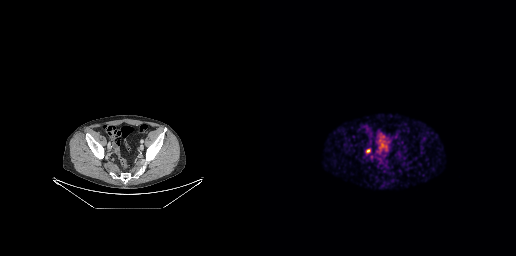
modality: PSMA PET/CT | tracer: [68Ga]Ga-PSMA-11 | view: axial | PET matrix: 256×256
Coordinates are pixels of the whole 516×256 image, on the PET (right) panel. PSMA-avid tumor lesion bounding box (x0, y0)-(x1, y1): (366, 149)-(370, 152).